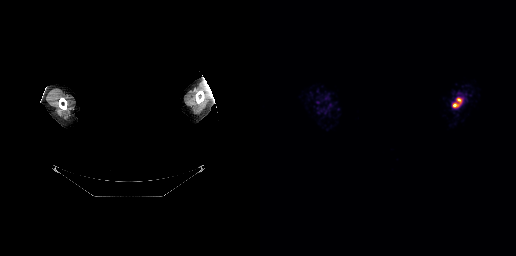
- Paired axial CT (left) and PSMA PET (right), 68Ga-PSMA tracer
- slice position z = -202 mm
- PET matrix 256×256, 2.7 mm in-plane voxel size
- the face region was removed for patient privacy by blanking a rectangle over the head
Findings: Coordinates are pixels of the whole 516×256 image, on the PET (right) panel. PSMA-avid tumor lesion bounding boxes (x1, y1, x2, y2): x1=453 y1=103 x2=458 y2=107 / x1=457 y1=98 x2=461 y2=102.